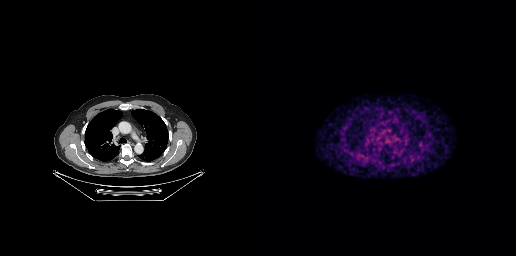
Only PSMA-avid lesion pieces thinner than 2 PET voxels on this slice (not listed). Paired axial CT (left) and PSMA PET (right), 68Ga tracer. PET matrix 256×256, 2.7 mm in-plane voxel size.